Technique: Two-panel axial: CT | PSMA PET, 68Ga-PSMA tracer. slice 367 of 429.
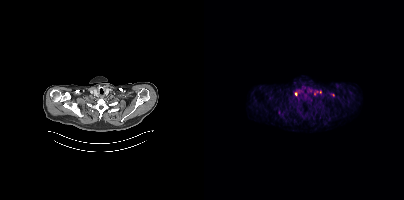
Findings: Coordinates are pixels of the whole 404×200 image, on the PET (right) panel. Small PSMA-avid foci (2 to 4 PET voxels across) near (center x, center y): (319, 91), (296, 93).